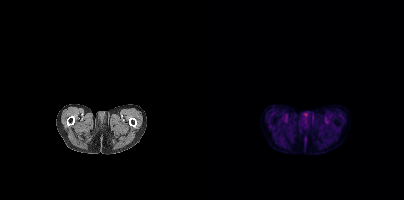
Negative for PSMA-avid disease on this slice.